Two-panel axial: CT | PSMA PET, 18F-PSMA tracer. Face de-identified by blanking a block of the head.
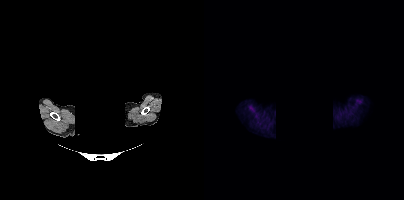
No tumor lesions annotated on this slice.